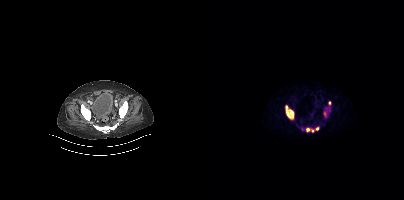
No tumor lesions annotated on this slice.